Two-panel axial: CT | PSMA PET, [18F]PSMA-1007 tracer. Slice position z = -534 mm.
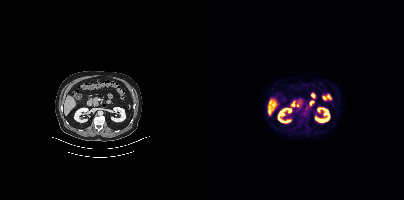
No PSMA-avid tumor lesions on this slice.